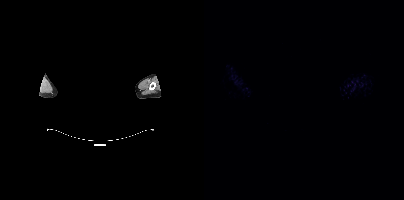
A rectangle over the head was blacked out to remove identifiable facial features. Paired axial CT (left) and PSMA PET (right), 18F tracer. Slice 432 of 433. PET matrix 200×200, 4.1 mm in-plane voxel size. No PSMA-avid tumor lesions on this slice.